modality: PSMA PET/CT | tracer: [18F]PSMA-1007 | view: axial
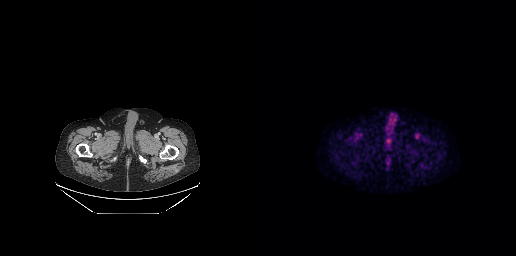
No tumor lesions annotated on this slice.